modality: PSMA PET/CT | tracer: 18F-PSMA | view: axial
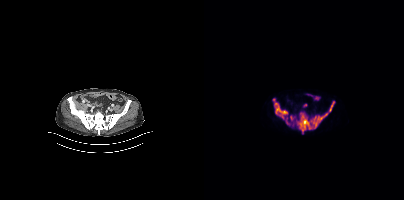
Coordinates are pixels of the whole 404×200 image, on the PET (right) panel. (showing 5 of 6 foci) PSMA-avid tumor lesion bounding boxes (x1, y1, x2, y2): x1=296 y1=112 x2=327 y2=133 / x1=273 y1=99 x2=287 y2=118 / x1=329 y1=102 x2=334 y2=111 / x1=290 y1=115 x2=293 y2=120 / x1=286 y1=120 x2=289 y2=124.